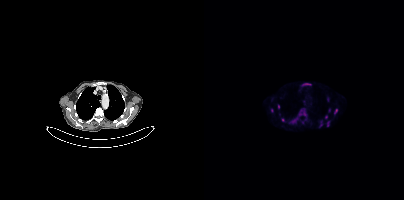
{"image_size":[404,200],"boxes_on":"pet_panel","coord_format":"x0,y0,x1,y1","partial":true,"lesion_bboxes":[[334,109,337,113],[327,121,329,126]],"small_foci_centers":[[326,117],[278,106],[282,120],[304,114],[320,125],[271,110]],"modality":"PSMA PET/CT","view":"axial","tracer":"[18F]PSMA-1007"}